Technique: Paired axial CT (left) and PSMA PET (right), 68Ga tracer. slice 54 of 165.
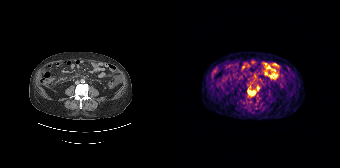
Findings: Coordinates are pixels of the whole 340×168 image, on the PET (right) panel. (showing 1 of 2 foci) PSMA-avid tumor lesion bounding box (x1, y1, x2, y2): x1=248 y1=90 x2=255 y2=95.